Paired axial CT (left) and PSMA PET (right), 18F-PSMA tracer. Acquired on Siemens Biograph mCT Flow 20. Slice position z = -297 mm. PET matrix 200×200, 4.1 mm in-plane voxel size. The head region is masked for de-identification.
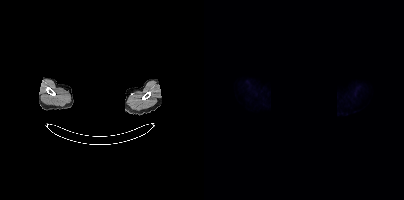
Negative for PSMA-avid disease on this slice.